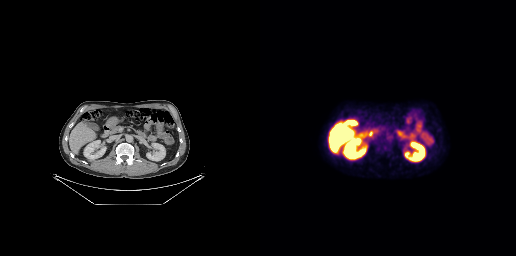
No tumor lesions annotated on this slice. Two-panel axial: CT | PSMA PET, 18F-PSMA tracer. Slice position z = -428 mm.